modality: PSMA PET/CT | tracer: 18F | view: axial | PET matrix: 200×200
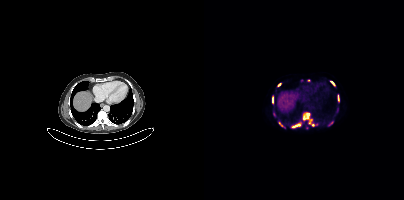
Coordinates are pixels of the whole 404×200 image, on the PET (right) panel. (showing 10 of 11 foci) PSMA-avid tumor lesion bounding boxes (x0, y0)-(x1, y1): (303, 112)-(313, 125) | (337, 94)-(339, 101) | (272, 96)-(273, 103) | (330, 81)-(335, 85) | (279, 122)-(282, 126). Small PSMA-avid foci (2 to 4 PET voxels across) near (center x, center y): (308, 80) | (307, 128) | (279, 84) | (330, 123) | (292, 126).